Left: CT. Right: PSMA PET, same axial level, 18F-PSMA tracer. PET matrix 200×200, 4.1 mm in-plane voxel size.
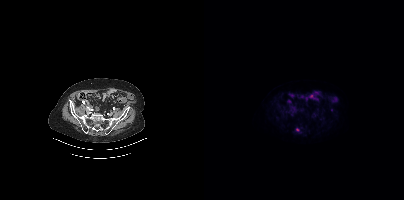
Coordinates are pixels of the whole 404×200 image, on the PET (right) panel. Small PSMA-avid focus (2 to 4 PET voxels across) near (center x, center y): (297, 129).